Two-panel axial: CT | PSMA PET, 68Ga-PSMA tracer.
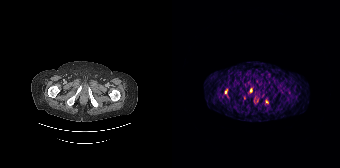
Coordinates are pixels of the whole 340×168 image, on the PET (right) panel. PSMA-avid tumor lesion bounding box (x1, y1, x2, y2): x1=225 y1=89 x2=227 y2=93. Small PSMA-avid foci (2 to 4 PET voxels across) near (center x, center y): (266, 101) | (250, 90).